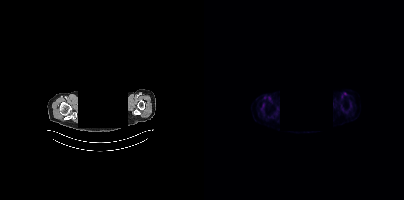
Technique: Paired axial CT (left) and PSMA PET (right), [18F]PSMA-1007 tracer. PET matrix 200×200, 4.1 mm in-plane voxel size.
Note: A rectangle over the head was blacked out to remove identifiable facial features.
Findings: Negative for PSMA-avid disease on this slice.